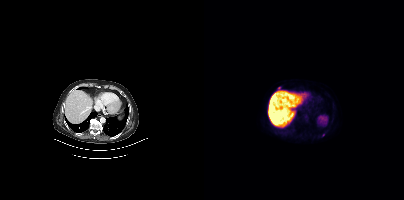
Findings: Coordinates are pixels of the whole 404×200 image, on the PET (right) panel. Small PSMA-avid foci (2 to 4 PET voxels across) near (center x, center y): (279, 88) | (323, 135).
- Paired axial CT (left) and PSMA PET (right), 18F tracer
- slice position z = -610 mm
- PET matrix 200×200, 4.1 mm in-plane voxel size